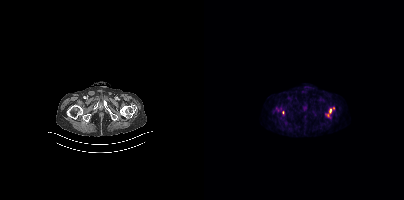
Left: CT. Right: PSMA PET, same axial level, 18F tracer. Slice 26 of 373. Coordinates are pixels of the whole 404×200 image, on the PET (right) panel. PSMA-avid tumor lesion bounding boxes (x1, y1, x2, y2): x1=326 y1=107 x2=334 y2=117 | x1=276 y1=107 x2=280 y2=111. Small PSMA-avid focus (2 to 4 PET voxels across) near (center x, center y): (283, 112).